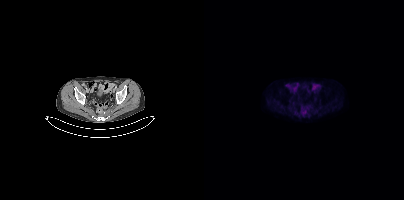
Technique: Paired axial CT (left) and PSMA PET (right), 18F tracer. PET matrix 200×200, 4.1 mm in-plane voxel size.
Findings: Coordinates are pixels of the whole 404×200 image, on the PET (right) panel. PSMA-avid tumor lesion bounding box (x1, y1, x2, y2): x1=302 y1=110 x2=306 y2=114.